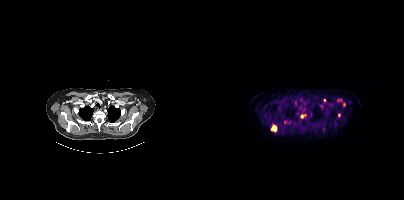
Technique: Paired axial CT (left) and PSMA PET (right), 18F tracer. PET matrix 200×200, 4.1 mm in-plane voxel size.
Findings: Coordinates are pixels of the whole 404×200 image, on the PET (right) panel. (showing 9 of 13 foci) PSMA-avid tumor lesion bounding box (x0, y0)-(x1, y1): (271, 125)-(276, 130). Small PSMA-avid foci (2 to 4 PET voxels across) near (center x, center y): (302, 116); (285, 122); (344, 104); (323, 129); (324, 100); (289, 122); (320, 104); (338, 114).